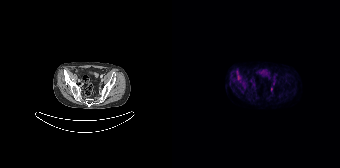
Two-panel axial: CT | PSMA PET, 18F-PSMA tracer. Acquired on Siemens Biograph 64-4R TruePoint. Slice position z = -1531 mm. Coordinates are pixels of the whole 340×168 image, on the PET (right) panel. PSMA-avid tumor lesion bounding box (x1, y1, x2, y2): x1=271 y1=87 x2=272 y2=92.